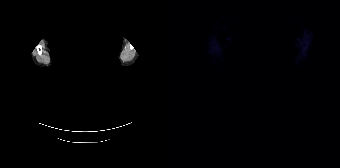
Negative for PSMA-avid disease on this slice.
modality: PSMA PET/CT | tracer: 18F | view: axial | PET matrix: 168×168 | deidentification: rectangular block over head set to black